Paired axial CT (left) and PSMA PET (right), 18F-PSMA tracer. Acquired on Siemens Biograph mCT Flow 20. Slice 230 of 421. PET matrix 200×200, 4.1 mm in-plane voxel size.
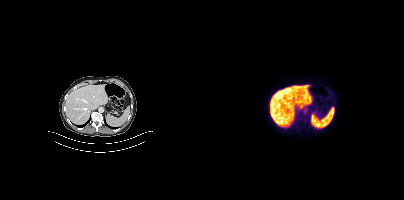
This slice has no annotated PSMA-avid lesion.